Two-panel axial: CT | PSMA PET, 18F tracer. Slice position z = -859 mm.
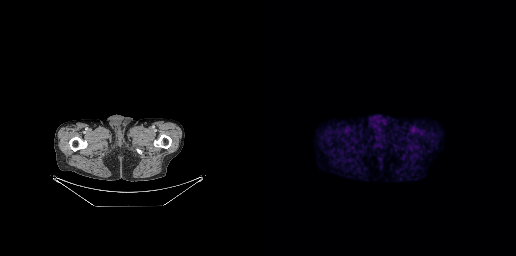
No PSMA-avid tumor lesions on this slice.